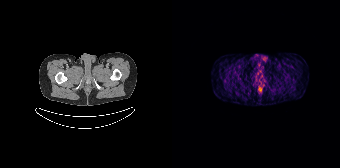
{"modality":"PSMA PET/CT","view":"axial","tracer":"[68Ga]Ga-PSMA-11","image_size":[340,168],"boxes_on":"pet_panel","coord_format":"x0,y0,x1,y1","psma_avid_lesions":false}